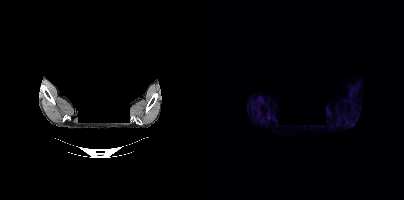
{"modality":"PSMA PET/CT","view":"axial","tracer":"[18F]PSMA-1007","image_size":[404,200],"boxes_on":"pet_panel","coord_format":"x0,y0,x1,y1","psma_avid_lesions":false,"deidentification":"facial region redacted"}